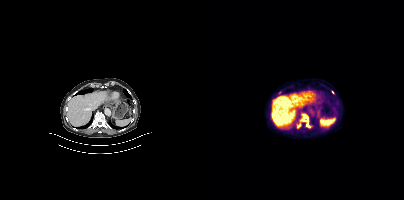
Left: CT. Right: PSMA PET, same axial level, 18F-PSMA tracer. Acquired on Siemens Biograph mCT Flow 20. Slice 227 of 407. PET matrix 200×200, 4.1 mm in-plane voxel size. Coordinates are pixels of the whole 404×200 image, on the PET (right) panel. PSMA-avid tumor lesion bounding box (x0, y0)-(x1, y1): (301, 114)-(310, 127). Small PSMA-avid foci (2 to 4 PET voxels across) near (center x, center y): (299, 125) | (272, 100) | (332, 92).